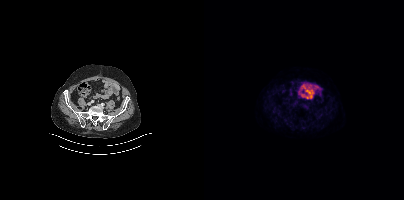
Paired axial CT (left) and PSMA PET (right), 18F-PSMA tracer. Acquired on Siemens Biograph mCT Flow 20. Slice 123 of 413. PET matrix 200×200, 4.1 mm in-plane voxel size. No PSMA-avid tumor lesions on this slice.